Left: CT. Right: PSMA PET, same axial level, 68Ga tracer. Slice 165 of 195. PET matrix 168×168, 4.1 mm in-plane voxel size.
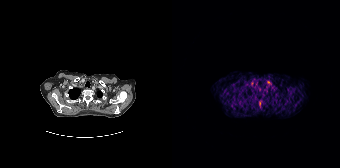
Coordinates are pixels of the whole 340×168 image, on the PET (right) panel. (showing 2 of 3 foci) PSMA-avid tumor lesion bounding boxes (x0, y0)-(x1, y1): (267, 81)-(271, 84) / (259, 102)-(260, 106).